Technique: Paired axial CT (left) and PSMA PET (right), 18F-PSMA tracer. slice position z = -402 mm.
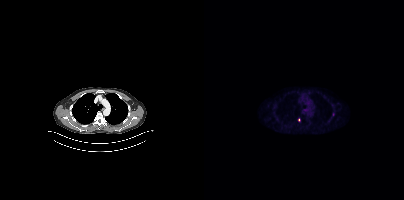
Findings: Coordinates are pixels of the whole 404×200 image, on the PET (right) panel. Small PSMA-avid foci (2 to 4 PET voxels across) near (center x, center y): (298, 120) / (333, 114).